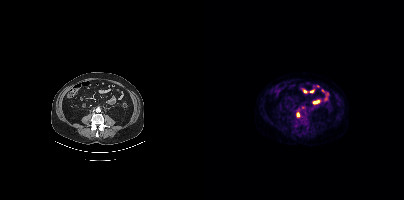
- Left: CT. Right: PSMA PET, same axial level, [18F]PSMA-1007 tracer
- slice position z = -244 mm
Findings: Coordinates are pixels of the whole 404×200 image, on the PET (right) panel. Small PSMA-avid foci (2 to 4 PET voxels across) near (center x, center y): (298, 114) / (303, 107).